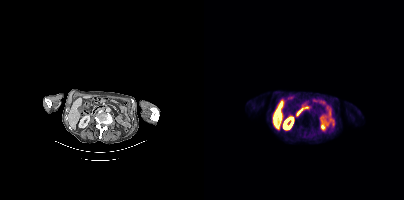
Left: CT. Right: PSMA PET, same axial level, 18F-PSMA tracer. PET matrix 200×200, 4.1 mm in-plane voxel size. No PSMA-avid tumor lesions on this slice.